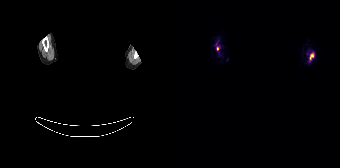
Technique: Left: CT. Right: PSMA PET, same axial level, [18F]PSMA-1007 tracer.
Note: Privacy masking over the head, with the pixels inside a rectangle set to black.
Findings: Coordinates are pixels of the whole 340×168 image, on the PET (right) panel. PSMA-avid tumor lesion bounding box (x1, y1, x2, y2): x1=309 y1=53 x2=313 y2=59. Small PSMA-avid focus (2 to 4 PET voxels across) near (center x, center y): (217, 48).